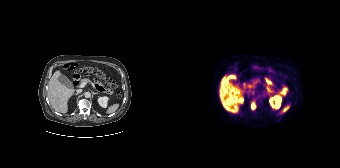
Coordinates are pixels of the whole 340×168 image, on the PET (right) panel. PSMA-avid tumor lesion bounding box (x0,y0,x1,y1): [251,103,255,108].